Two-panel axial: CT | PSMA PET, 18F-PSMA tracer. PET matrix 200×200, 4.1 mm in-plane voxel size. De-identified by setting a box covering the face to black before release.
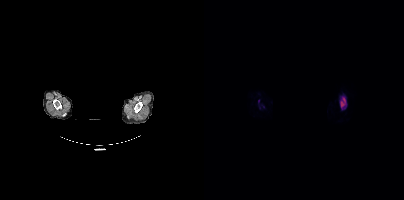
Coordinates are pixels of the whole 404×200 image, on the PET (right) panel. (showing 1 of 2 foci) PSMA-avid tumor lesion bounding box (x1, y1, x2, y2): x1=340 y1=96 x2=346 y2=109.